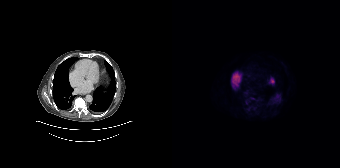
No PSMA-avid tumor lesions on this slice.